deidentification: rectangular block over head set to black | modality: PSMA PET/CT | tracer: [18F]PSMA-1007 | view: axial | PET matrix: 200×200
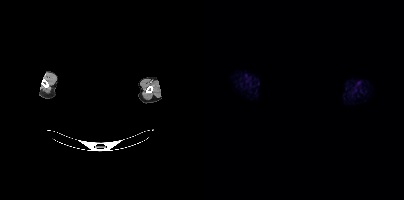
No PSMA-avid tumor lesions on this slice.